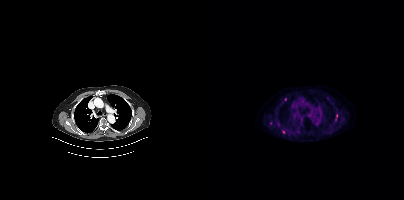
Left: CT. Right: PSMA PET, same axial level, 18F tracer. Slice position z = -1051 mm. PET matrix 200×200, 4.1 mm in-plane voxel size. Coordinates are pixels of the whole 404×200 image, on the PET (right) panel. (showing 2 of 4 foci) Small PSMA-avid foci (2 to 4 PET voxels across) near (center x, center y): (283, 131) | (285, 99).